Paired axial CT (left) and PSMA PET (right), 68Ga-PSMA tracer. Acquired on GE Discovery 690.
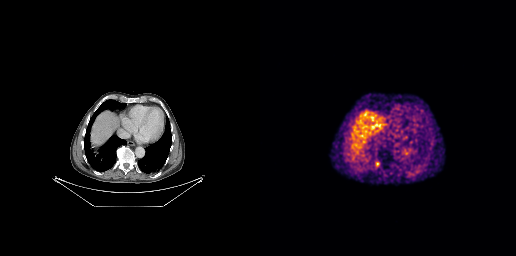
Coordinates are pixels of the whole 516×256 image, on the PET (right) panel. PSMA-avid tumor lesion bounding boxes:
| # | x0 | y0 | x1 | y1 |
|---|---|---|---|---|
| 1 | 376 | 162 | 379 | 166 |
Small PSMA-avid focus (2 to 4 PET voxels across) near (center x, center y): (431, 142).